Left: CT. Right: PSMA PET, same axial level, [18F]PSMA-1007 tracer. PET matrix 200×200, 4.1 mm in-plane voxel size.
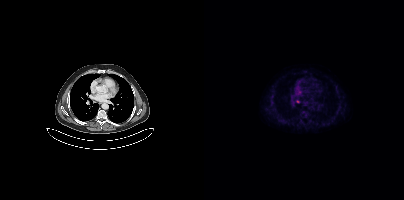
Coordinates are pixels of the whole 404×200 image, on the PET (right) panel. Small PSMA-avid focus (2 to 4 PET voxels across) near (center x, center y): (298, 101).